Two-panel axial: CT | PSMA PET, 18F-PSMA tracer.
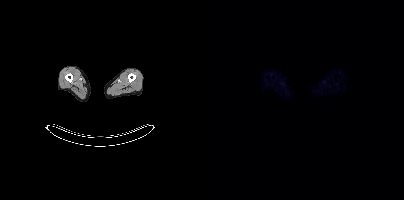
No tumor lesions annotated on this slice.